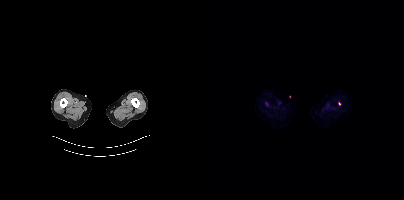
Findings: Coordinates are pixels of the whole 404×200 image, on the PET (right) panel. Small PSMA-avid focus (2 to 4 PET voxels across) near (center x, center y): (339, 103).
- Paired axial CT (left) and PSMA PET (right), 18F tracer
- acquired on Siemens Biograph mCT Flow 20
- slice position z = -996 mm
- PET matrix 200×200, 4.1 mm in-plane voxel size